modality: PSMA PET/CT | tracer: 18F-PSMA | view: axial | PET matrix: 200×200
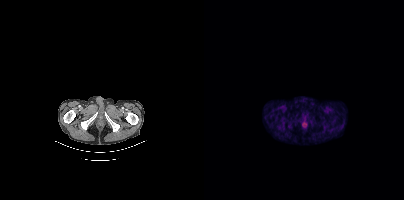
No tumor lesions annotated on this slice.